Two-panel axial: CT | PSMA PET, 68Ga tracer.
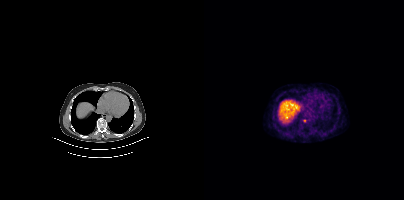
Coordinates are pixels of the whole 404×200 image, on the PET (right) panel. Small PSMA-avid focus (2 to 4 PET voxels across) near (center x, center y): (304, 120).